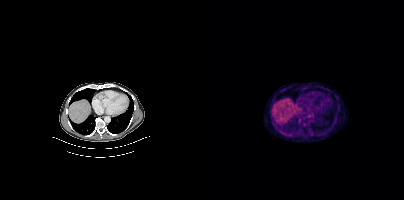
{"modality":"PSMA PET/CT","view":"axial","tracer":"[18F]PSMA-1007","image_size":[404,200],"boxes_on":"pet_panel","coord_format":"x0,y0,x1,y1","lesion_bboxes":[[298,118,302,122],[302,124,306,127]],"small_foci_centers":[[323,133],[287,135]]}